modality: PSMA PET/CT | tracer: 18F | view: axial | PET matrix: 200×200
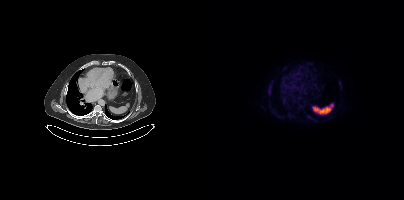
Coordinates are pixels of the whole 404×200 image, on the PET (right) panel. Small PSMA-avid focus (2 to 4 PET voxels across) near (center x, center y): (269, 91).